- Left: CT. Right: PSMA PET, same axial level, 18F tracer
- slice position z = -539 mm
- PET matrix 200×200, 4.1 mm in-plane voxel size
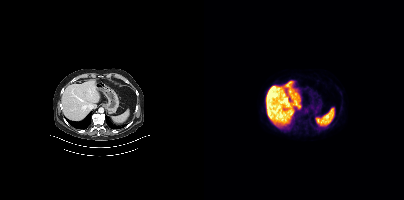
Findings: No PSMA-avid tumor lesions on this slice.